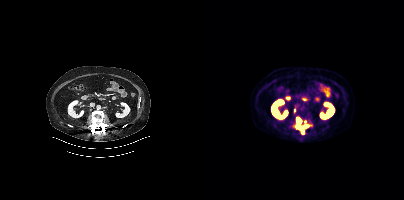
{"modality":"PSMA PET/CT","view":"axial","tracer":"18F-PSMA","image_size":[404,200],"boxes_on":"pet_panel","coord_format":"x0,y0,x1,y1","partial":true,"lesion_bboxes":[[295,124,309,132],[296,118,301,122]],"small_foci_centers":[[294,110]]}